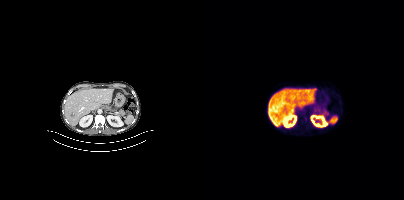
Findings: This slice has no annotated PSMA-avid lesion.
Technique: Left: CT. Right: PSMA PET, same axial level, [18F]PSMA-1007 tracer. slice 198 of 377. PET matrix 200×200, 4.1 mm in-plane voxel size.